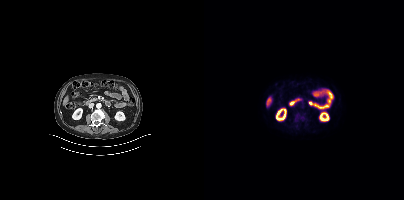
- Paired axial CT (left) and PSMA PET (right), 18F tracer
- slice 189 of 423
- PET matrix 200×200, 4.1 mm in-plane voxel size
Findings: Negative for PSMA-avid disease on this slice.